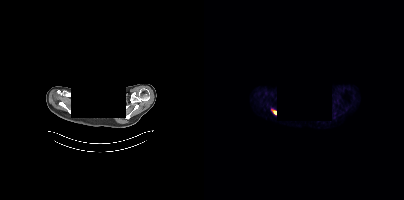
Coordinates are pixels of the whole 404×200 image, on the PET (right) panel. Small PSMA-avid focus (2 to 4 PET voxels across) near (center x, center y): (274, 112). The head region is masked for de-identification. Left: CT. Right: PSMA PET, same axial level, [68Ga]Ga-PSMA-11 tracer. Acquired on Siemens Biograph mCT Flow 20.